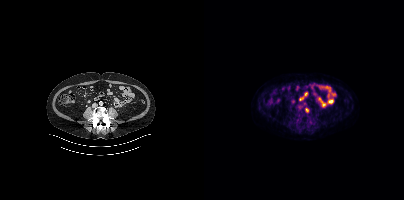
Findings: Coordinates are pixels of the whole 404×200 image, on the PET (right) panel. PSMA-avid tumor lesion bounding box (x1, y1, x2, y2): x1=305 y1=108 x2=308 y2=112.
Technique: Left: CT. Right: PSMA PET, same axial level, 18F-PSMA tracer. acquired on Siemens Biograph mCT Flow 20.